- Left: CT. Right: PSMA PET, same axial level, 18F-PSMA tracer
- acquired on Siemens Biograph mCT Flow 20
- slice 50 of 405
- PET matrix 200×200, 4.1 mm in-plane voxel size
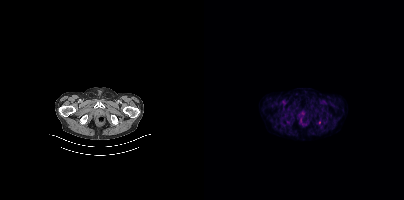
Findings: Coordinates are pixels of the whole 404×200 image, on the PET (right) panel. Small PSMA-avid focus (2 to 4 PET voxels across) near (center x, center y): (319, 122).